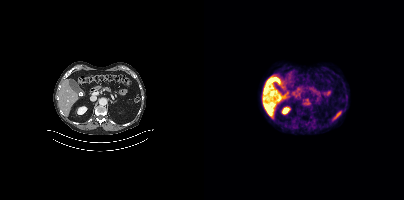
No PSMA-avid tumor lesions on this slice.